- Paired axial CT (left) and PSMA PET (right), [68Ga]Ga-PSMA-11 tracer
- acquired on GE Discovery 690
- PET matrix 256×256, 2.7 mm in-plane voxel size
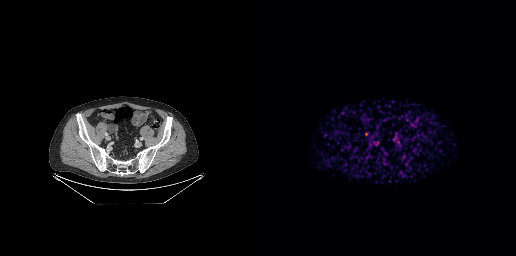
Findings: Negative for PSMA-avid disease on this slice.